Technique: Two-panel axial: CT | PSMA PET, 18F-PSMA tracer. slice 338 of 344. PET matrix 200×200, 4.1 mm in-plane voxel size.
Note: Any black rectangle over the head is a privacy mask, not anatomy.
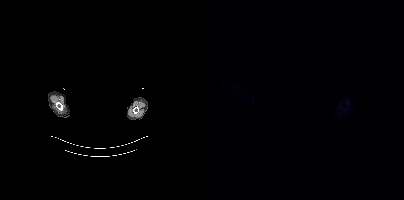
Findings: No tumor lesions annotated on this slice.